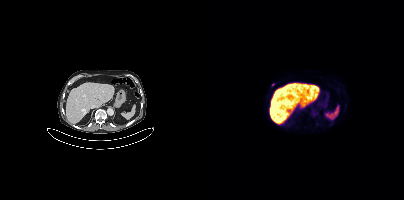
Coordinates are pixels of the whole 404×200 image, on the PET (right) panel. Small PSMA-avid focus (2 to 4 PET voxels across) near (center x, center y): (273, 84). Left: CT. Right: PSMA PET, same axial level, [18F]PSMA-1007 tracer. Acquired on Siemens Biograph mCT Flow 20.